Paired axial CT (left) and PSMA PET (right), 68Ga tracer. PET matrix 168×168, 4.1 mm in-plane voxel size.
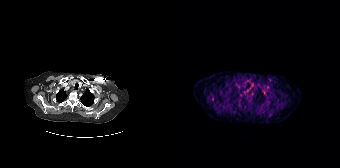
Only PSMA-avid lesion pieces thinner than 2 PET voxels on this slice (not listed).